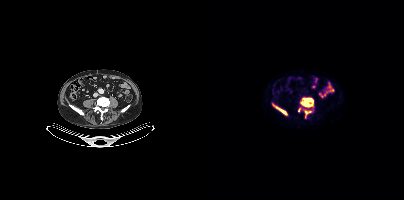
Coordinates are pixels of the whole 404×200 image, on the PET (right) panel. PSMA-avid tumor lesion bounding boxes (x1, y1, x2, y2): x1=300 y1=98 x2=313 y2=106 | x1=273 y1=104 x2=286 y2=114 | x1=304 y1=110 x2=311 y2=117. Small PSMA-avid focus (2 to 4 PET voxels across) near (center x, center y): (298, 109).